Left: CT. Right: PSMA PET, same axial level, 18F tracer. Acquired on Siemens Biograph mCT Flow 20. PET matrix 200×200, 4.1 mm in-plane voxel size.
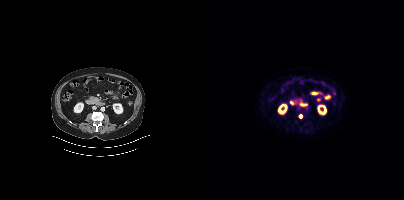
Coordinates are pixels of the whole 404×200 image, on the PET (right) panel. Small PSMA-avid focus (2 to 4 PET voxels across) near (center x, center y): (300, 116).